Two-panel axial: CT | PSMA PET, [18F]PSMA-1007 tracer. Acquired on Siemens Biograph mCT Flow 20. Slice position z = 428 mm. PET matrix 200×200, 4.1 mm in-plane voxel size.
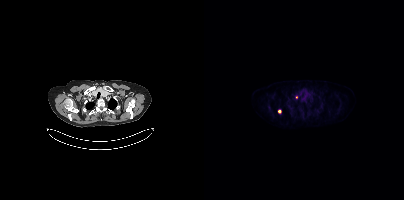
Coordinates are pixels of the whole 404×200 image, on the PET (right) panel. Small PSMA-avid foci (2 to 4 PET voxels across) near (center x, center y): (279, 111) | (296, 97).